Paired axial CT (left) and PSMA PET (right), [68Ga]Ga-PSMA-11 tracer. Slice position z = -727 mm.
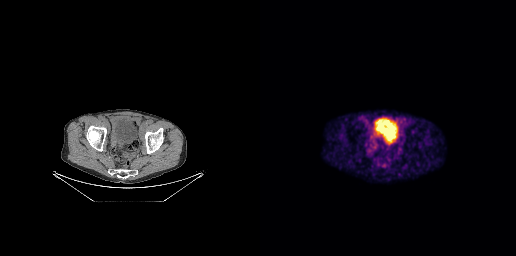
No tumor lesions annotated on this slice.